Technique: Left: CT. Right: PSMA PET, same axial level, 18F-PSMA tracer. acquired on Siemens Biograph mCT Flow 20.
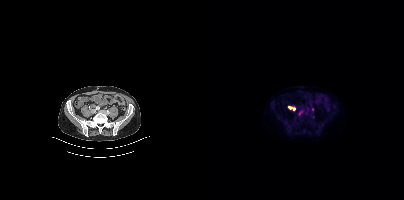
Findings: Coordinates are pixels of the whole 404×200 image, on the PET (right) panel. PSMA-avid tumor lesion bounding box (x0,y0,x1,y1): [288,106,295,110]. Small PSMA-avid focus (2 to 4 PET voxels across) near (center x, center y): (312, 109).